Technique: Left: CT. Right: PSMA PET, same axial level, 68Ga tracer. PET matrix 168×168, 4.1 mm in-plane voxel size.
Note: The face region was removed for patient privacy by blanking a rectangle over the head.
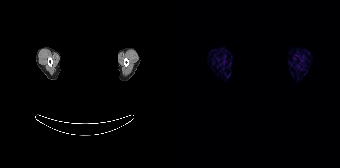
Findings: Negative for PSMA-avid disease on this slice.